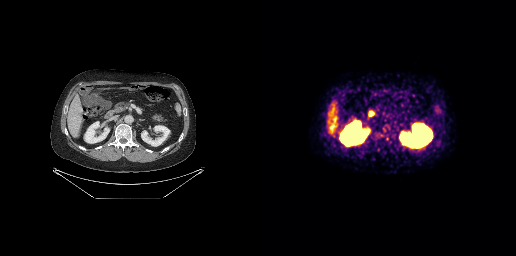
No PSMA-avid tumor lesions on this slice. Left: CT. Right: PSMA PET, same axial level, 68Ga-PSMA tracer. Acquired on GE Discovery 690. PET matrix 256×256, 2.7 mm in-plane voxel size.